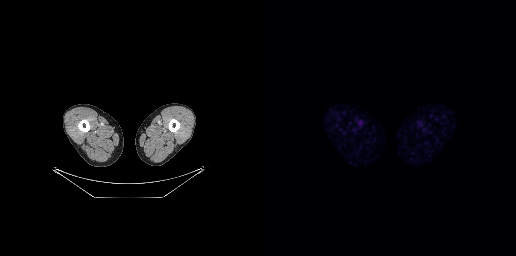
{"image_size":[516,256],"boxes_on":"pet_panel","coord_format":"x0,y0,x1,y1","psma_avid_lesions":false,"modality":"PSMA PET/CT","view":"axial","tracer":"68Ga"}